- privacy masking over the head, with the pixels inside a rectangle set to black
- Left: CT. Right: PSMA PET, same axial level, 18F-PSMA tracer
- acquired on Siemens Biograph mCT Flow 20
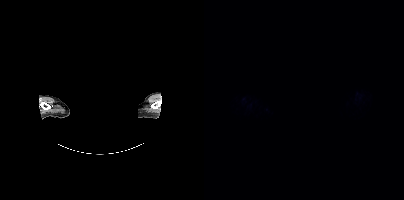
Findings: No PSMA-avid tumor lesions on this slice.